modality: PSMA PET/CT | tracer: [18F]PSMA-1007 | view: axial
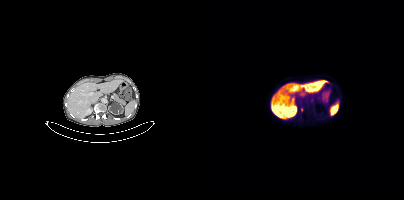
Coordinates are pixels of the whole 404×200 image, on the PET (right) panel. Small PSMA-avid focus (2 to 4 PET voxels across) near (center x, center y): (302, 109).